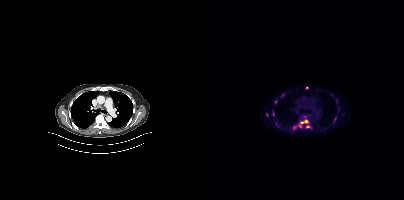
{"modality":"PSMA PET/CT","view":"axial","tracer":"18F-PSMA","image_size":[404,200],"boxes_on":"pet_panel","coord_format":"x0,y0,x1,y1","partial":true,"lesion_bboxes":[[298,119,308,127],[305,125,311,128]],"small_foci_centers":[[294,127],[275,101],[282,95],[306,87],[266,114],[273,114]]}